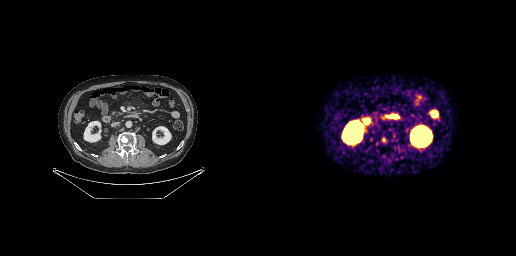
Two-panel axial: CT | PSMA PET, 68Ga-PSMA tracer. PET matrix 256×256, 2.7 mm in-plane voxel size. Coordinates are pixels of the whole 516×256 image, on the PET (right) panel. Small PSMA-avid focus (2 to 4 PET voxels across) near (center x, center y): (383, 139).